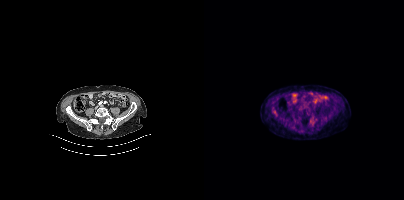
Only PSMA-avid lesion pieces thinner than 2 PET voxels on this slice (not listed). Two-panel axial: CT | PSMA PET, 18F tracer. Slice 141 of 397.